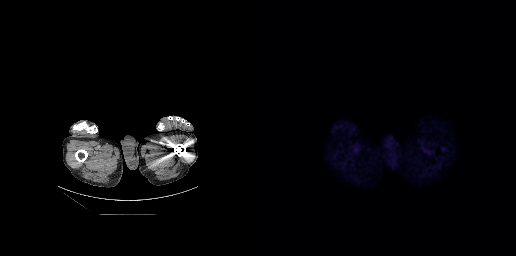
modality: PSMA PET/CT | tracer: 18F-PSMA | view: axial | PET matrix: 256×256
Negative for PSMA-avid disease on this slice.